modality: PSMA PET/CT | tracer: 68Ga | view: axial | PET matrix: 200×200
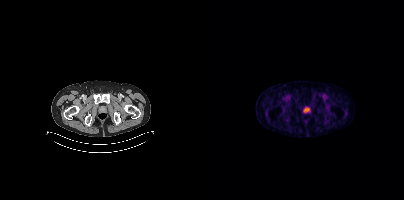
Coordinates are pixels of the whole 404×200 image, on the PET (right) panel. Small PSMA-avid focus (2 to 4 PET voxels across) near (center x, center y): (307, 109).